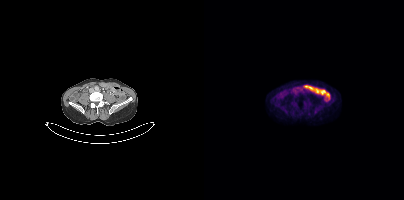
No tumor lesions annotated on this slice.